Technique: Paired axial CT (left) and PSMA PET (right), 18F tracer.
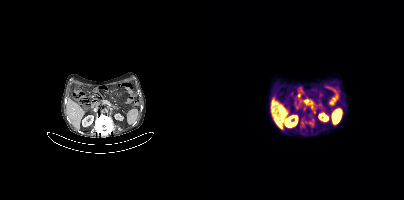
Findings: Coordinates are pixels of the whole 404×200 image, on the PET (right) panel. PSMA-avid tumor lesion bounding boxes (x0, y0)-(x1, y1): (301, 116)-(314, 128) | (301, 106)-(306, 111) | (297, 93)-(300, 99).